Left: CT. Right: PSMA PET, same axial level, 68Ga-PSMA tracer. Slice 43 of 165. PET matrix 168×168, 4.1 mm in-plane voxel size.
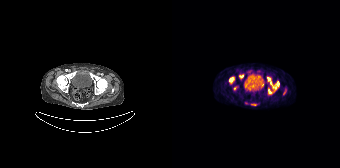
Coordinates are pixels of the whole 340×168 image, on the PET (right) panel. PSMA-avid tumor lesion bounding boxes (partial; 2 more foci not listed):
| # | x0 | y0 | x1 | y1 |
|---|---|---|---|---|
| 1 | 267 | 77 | 279 | 91 |
| 2 | 229 | 77 | 234 | 83 |
| 3 | 268 | 88 | 272 | 94 |
| 4 | 239 | 74 | 243 | 78 |
Small PSMA-avid focus (2 to 4 PET voxels across) near (center x, center y): (235, 88).